Paired axial CT (left) and PSMA PET (right), [18F]PSMA-1007 tracer. Slice 251 of 367.
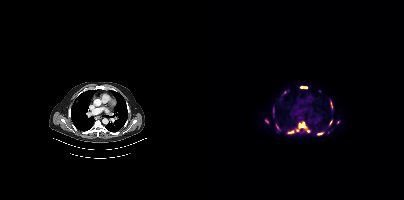
Coordinates are pixels of the whole 404×200 image, on the PET (right) panel. PSMA-avid tumor lesion bounding boxes (partial; 4 more foci not listed):
| # | x0 | y0 | x1 | y1 |
|---|---|---|---|---|
| 1 | 299 | 122 | 306 | 128 |
| 2 | 317 | 132 | 323 | 135 |
| 3 | 288 | 130 | 293 | 133 |
| 4 | 301 | 86 | 307 | 88 |
Small PSMA-avid foci (2 to 4 PET voxels across) near (center x, center y): (308, 131); (330, 122); (297, 130).